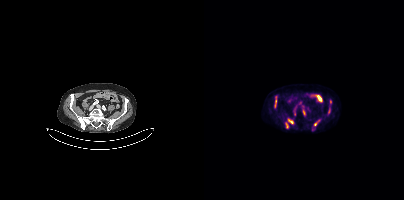
Left: CT. Right: PSMA PET, same axial level, [18F]PSMA-1007 tracer. Acquired on Siemens Biograph mCT Flow 20. PET matrix 200×200, 4.1 mm in-plane voxel size. Coordinates are pixels of the whole 404×200 image, on the PET (right) panel. PSMA-avid tumor lesion bounding boxes (x0,y0,x1,y1): [288,119,293,123]; [275,96,276,107]; [285,123,288,128]; [328,109,330,113]. Small PSMA-avid focus (2 to 4 PET voxels across) near (center x, center y): (315, 124).